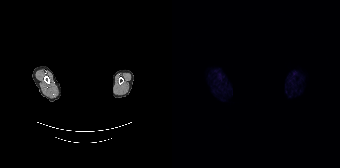
Findings: This slice has no annotated PSMA-avid lesion.
Technique: Two-panel axial: CT | PSMA PET, 68Ga tracer.
Note: An anonymization step blacked out a rectangle over the head in this scan.